Paired axial CT (left) and PSMA PET (right), 18F-PSMA tracer. Acquired on GE Discovery 690. Slice position z = -300 mm. PET matrix 256×256, 2.7 mm in-plane voxel size.
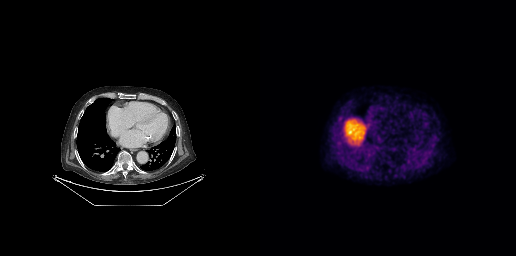
No tumor lesions annotated on this slice.